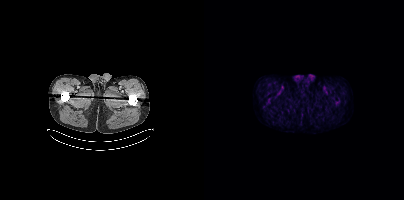
modality: PSMA PET/CT | tracer: 18F-PSMA | view: axial
Negative for PSMA-avid disease on this slice.